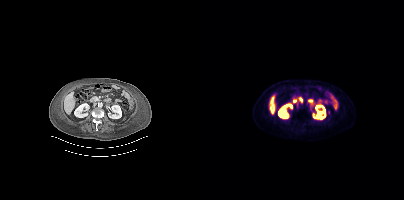
{"modality":"PSMA PET/CT","view":"axial","tracer":"18F","image_size":[404,200],"boxes_on":"pet_panel","coord_format":"x0,y0,x1,y1","psma_avid_lesions":false}